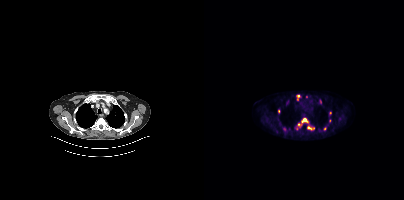
{"image_size":[404,200],"boxes_on":"pet_panel","coord_format":"x0,y0,x1,y1","partial":true,"lesion_bboxes":[[298,118,308,126],[307,126,314,130]],"small_foci_centers":[[278,111],[284,129],[324,128],[330,112]],"modality":"PSMA PET/CT","view":"axial","tracer":"[18F]PSMA-1007"}